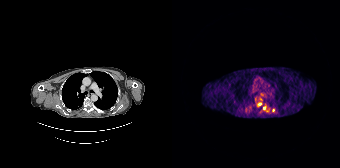
Paired axial CT (left) and PSMA PET (right), [68Ga]Ga-PSMA-11 tracer. PET matrix 168×168, 4.1 mm in-plane voxel size. Coordinates are pixels of the whole 340×168 image, on the PET (right) panel. (showing 2 of 3 foci) Small PSMA-avid foci (2 to 4 PET voxels across) near (center x, center y): (260, 104) / (264, 108).